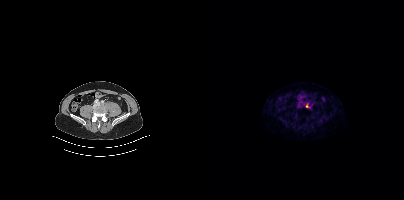
{"modality":"PSMA PET/CT","view":"axial","tracer":"[18F]PSMA-1007","image_size":[404,200],"boxes_on":"pet_panel","coord_format":"x0,y0,x1,y1","lesion_bboxes":[],"small_foci_centers":[[307,105]]}